Technique: Left: CT. Right: PSMA PET, same axial level, 18F tracer.
Note: The face region was removed for patient privacy by blanking a rectangle over the head.
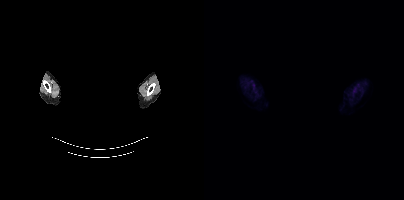
Findings: Negative for PSMA-avid disease on this slice.